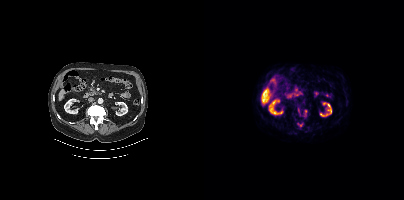
Coordinates are pixels of the whole 404×200 image, on the PET (right) panel. (showing 2 of 4 foci) Small PSMA-avid foci (2 to 4 PET voxels across) near (center x, center y): (305, 111); (301, 125).